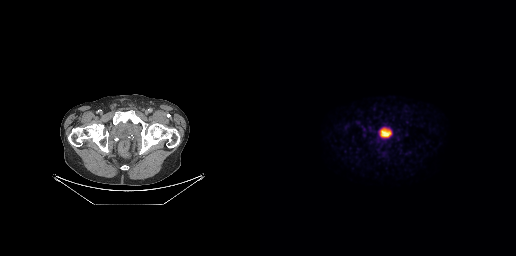
No PSMA-avid tumor lesions on this slice. Two-panel axial: CT | PSMA PET, 18F-PSMA tracer. Acquired on GE Discovery 690. Slice position z = -670 mm.